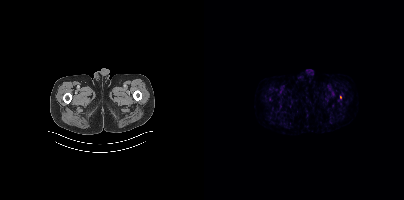
Coordinates are pixels of the whole 404×200 image, on the PET (right) panel. Small PSMA-avid focus (2 to 4 PET voxels across) near (center x, center y): (340, 96).